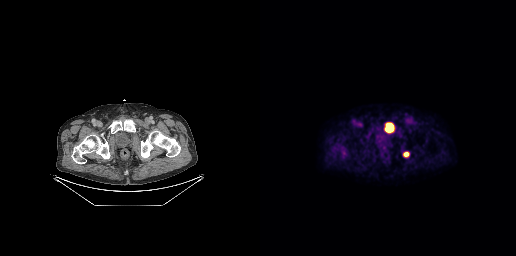
Coordinates are pixels of the whole 516×256 image, on the PET (right) panel. PSMA-avid tumor lesion bounding boxes (x1, y1, x2, y2): x1=384 y1=122 x2=394 y2=133 / x1=403 y1=152 x2=409 y2=156. Left: CT. Right: PSMA PET, same axial level, 18F tracer. Slice position z = -737 mm.